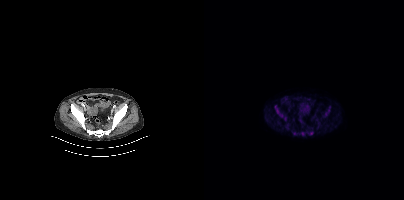
Coordinates are pixels of the whole 404×200 image, on the PET (right) panel. (showing 6 of 8 foci) PSMA-avid tumor lesion bounding boxes (x0,y0,x1,y1): [275,106,283,117]; [325,109,329,116]. Small PSMA-avid foci (2 to 4 PET voxels across) near (center x, center y): (302, 133); (311, 133); (294, 133); (284, 118).